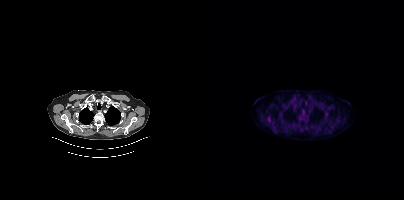
Coordinates are pixels of the whole 404×200 image, on the PET (right) panel. PSMA-avid tumor lesion bounding box (x1, y1, x2, y2): x1=267 y1=117 x2=270 y2=121.